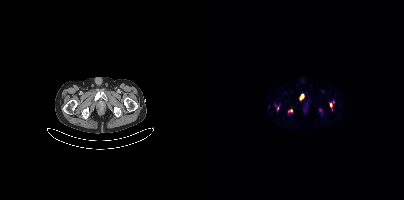
Coordinates are pixels of the whole 404×200 image, on the PET (right) panel. (showing 6 of 7 foci) PSMA-avid tumor lesion bounding box (x1, y1, x2, y2): x1=300 y1=94 x2=303 y2=99. Small PSMA-avid foci (2 to 4 PET voxels across) near (center x, center y): (320, 110) | (330, 105) | (277, 108) | (333, 101) | (291, 110).